Technique: Paired axial CT (left) and PSMA PET (right), [68Ga]Ga-PSMA-11 tracer.
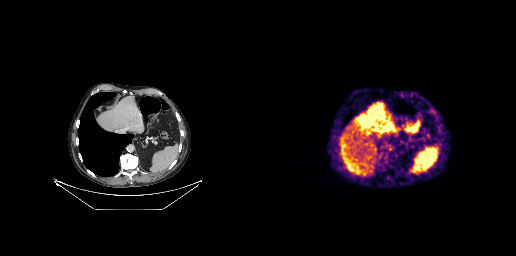
Findings: No PSMA-avid tumor lesions on this slice.